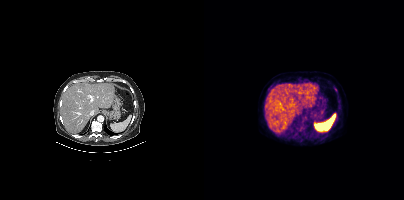
Coordinates are pixels of the whole 404×200 image, on the PET (right) panel. Small PSMA-avid focus (2 to 4 PET voxels across) near (center x, center y): (302, 127).
modality: PSMA PET/CT | tracer: 18F-PSMA | view: axial